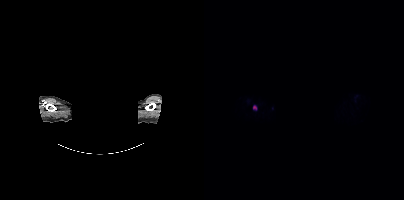
Face de-identified by blanking a block of the head.
Coordinates are pixels of the whole 404×200 image, on the PET (right) panel. PSMA-avid tumor lesion bounding box (x0, y0)-(x1, y1): (253, 105)-(256, 110).